Paired axial CT (left) and PSMA PET (right), 18F-PSMA tracer. Slice position z = -469 mm. PET matrix 200×200, 4.1 mm in-plane voxel size.
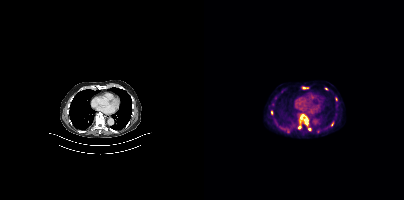
Coordinates are pixels of the whole 404×200 image, on the PET (right) panel. PSMA-avid tumor lesion bounding boxes:
| # | x0 | y0 | x1 | y1 |
|---|---|---|---|---|
| 1 | 298 | 114 | 308 | 129 |
| 2 | 335 | 97 | 337 | 101 |
| 3 | 331 | 122 | 333 | 126 |
Small PSMA-avid foci (2 to 4 PET voxels across) near (center x, center y): (309, 129); (271, 112); (304, 87); (326, 88).